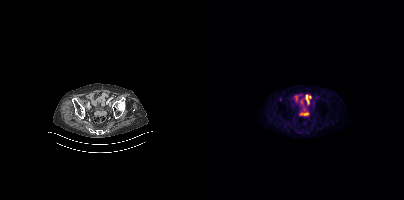
{"image_size":[404,200],"boxes_on":"pet_panel","coord_format":"x0,y0,x1,y1","psma_avid_lesions":false,"modality":"PSMA PET/CT","view":"axial","tracer":"18F-PSMA"}